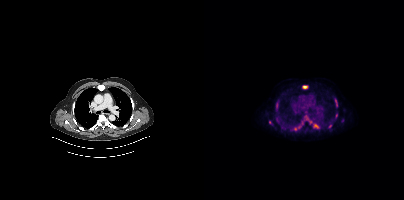
Technique: Two-panel axial: CT | PSMA PET, 18F-PSMA tracer. acquired on Siemens Biograph mCT Flow 20.
Findings: Coordinates are pixels of the whole 404×200 image, on the PET (right) panel. (showing 12 of 14 foci) PSMA-avid tumor lesion bounding boxes (x1, y1, x2, y2): x1=309 y1=119 x2=319 y2=128 / x1=290 y1=125 x2=301 y2=130 / x1=334 y1=98 x2=338 y2=107 / x1=302 y1=85 x2=307 y2=88 / x1=276 y1=102 x2=278 y2=108 / x1=328 y1=124 x2=331 y2=128. Small PSMA-avid foci (2 to 4 PET voxels across) near (center x, center y): (336, 114) / (270, 122) / (305, 119) / (302, 122) / (342, 120) / (281, 126).